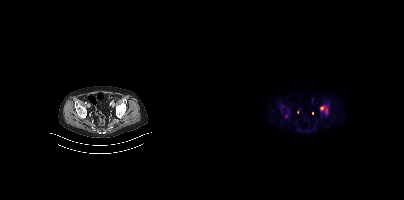
Coordinates are pixels of the whole 404×200 image, on the PET (right) panel. PSMA-avid tumor lesion bounding boxes (x0,y0,x1,y1): [320,106,328,113], [280,104,283,109]. Small PSMA-avid focus (2 to 4 PET voxels across) near (center x, center y): (286, 115). Two-panel axial: CT | PSMA PET, 18F tracer. Acquired on Siemens Biograph mCT Flow 20. Slice position z = -1509 mm.